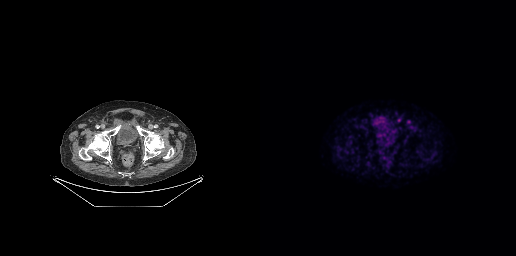
Paired axial CT (left) and PSMA PET (right), 18F-PSMA tracer. Acquired on GE Discovery 690. PET matrix 256×256, 2.7 mm in-plane voxel size. Coordinates are pixels of the whole 516×256 image, on the PET (right) panel. Small PSMA-avid foci (2 to 4 PET voxels across) near (center x, center y): (398, 120) | (408, 121).